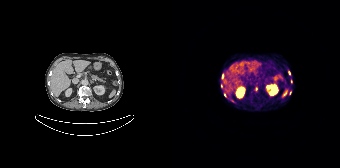
Coordinates are pixels of the whole 340×168 image, on the PET (right) panel. (showing 7 of 8 foci) PSMA-avid tumor lesion bounding box (x0,y0,x1,y1): [254,87,257,91]. Small PSMA-avid foci (2 to 4 PET voxels across) near (center x, center y): (221, 85); (224, 94); (289, 72); (222, 76); (290, 93); (232, 101).
modality: PSMA PET/CT | tracer: 68Ga | view: axial | PET matrix: 168×168